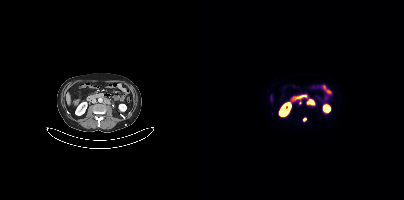
{"modality":"PSMA PET/CT","view":"axial","tracer":"68Ga","image_size":[404,200],"boxes_on":"pet_panel","coord_format":"x0,y0,x1,y1","lesion_bboxes":[[307,100,311,103]],"small_foci_centers":[[304,119],[300,102]]}